modality: PSMA PET/CT | tracer: 18F-PSMA | view: axial | PET matrix: 256×256
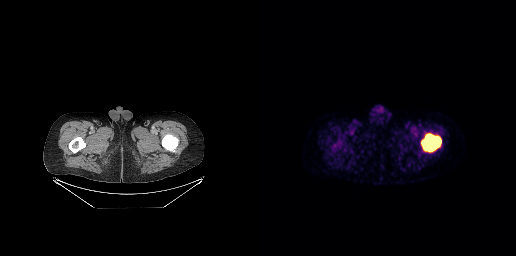
Coordinates are pixels of the whole 516×256 image, on the PET (right) panel. PSMA-avid tumor lesion bounding box (x0, y0)-(x1, y1): (421, 133)-(441, 151).